Technique: Paired axial CT (left) and PSMA PET (right), 18F-PSMA tracer. slice position z = -214 mm.
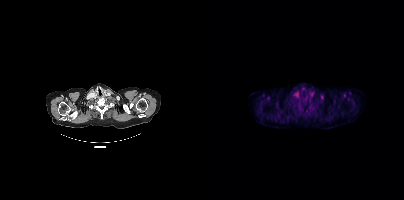
Findings: No PSMA-avid tumor lesions on this slice.